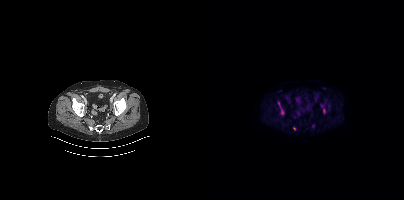
Coordinates are pixels of the whole 404×200 image, on the PET (right) panel. (showing 2 of 3 foci) PSMA-avid tumor lesion bounding box (x1, y1, x2, y2): x1=278 y1=102 x2=284 y2=114. Small PSMA-avid focus (2 to 4 PET voxels across) near (center x, center y): (294, 128).